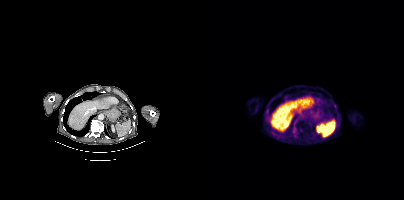
Findings: Coordinates are pixels of the whole 404×200 image, on the PET (right) panel. Small PSMA-avid focus (2 to 4 PET voxels across) near (center x, center y): (301, 130).
- Paired axial CT (left) and PSMA PET (right), 18F-PSMA tracer
- acquired on Siemens Biograph mCT Flow 20
- slice 216 of 403
- PET matrix 200×200, 4.1 mm in-plane voxel size